modality: PSMA PET/CT | tracer: 18F | view: axial | PET matrix: 200×200
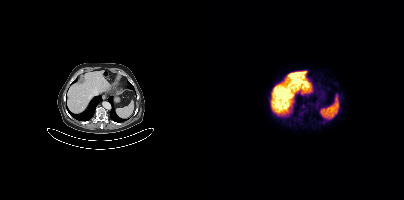
Coordinates are pixels of the whole 404×200 image, on the PET (right) panel. PSMA-avid tumor lesion bounding box (x0,y0,x1,y1): [302,104,305,108].